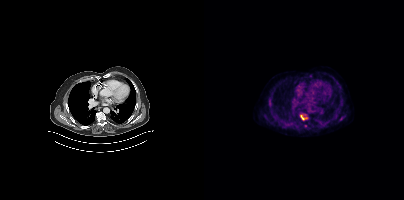
Coordinates are pixels of the whole 404×200 image, on the PET (right) panel. PSMA-avid tumor lesion bounding boxes:
| # | x0 | y0 | x1 | y1 |
|---|---|---|---|---|
| 1 | 300 | 114 | 308 | 120 |
Small PSMA-avid foci (2 to 4 PET voxels across) near (center x, center y): (341, 118); (305, 125).
Left: CT. Right: PSMA PET, same axial level, 18F-PSMA tracer. Acquired on Siemens Biograph mCT Flow 20. PET matrix 200×200, 4.1 mm in-plane voxel size.